Left: CT. Right: PSMA PET, same axial level, 18F-PSMA tracer. PET matrix 200×200, 4.1 mm in-plane voxel size.
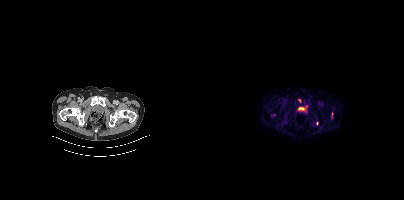
Coordinates are pixels of the whole 404×200 image, on the PET (right) panel. (showing 2 of 5 foci) PSMA-avid tumor lesion bounding box (x1, y1, x2, y2): x1=316 y1=121 x2=318 y2=125. Small PSMA-avid focus (2 to 4 PET voxels across) near (center x, center y): (299, 100).